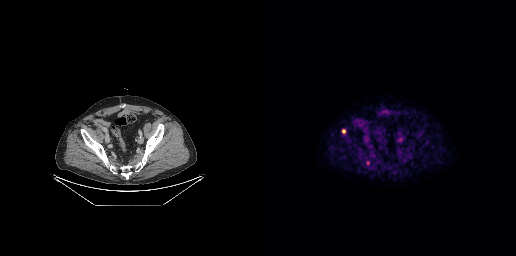
modality: PSMA PET/CT | tracer: [18F]PSMA-1007 | view: axial
Coordinates are pixels of the whole 516×256 image, on the PET (right) panel. PSMA-avid tumor lesion bounding boxes (x0, y0)-(x1, y1): (366, 160)-(369, 164) / (342, 129)-(345, 133).